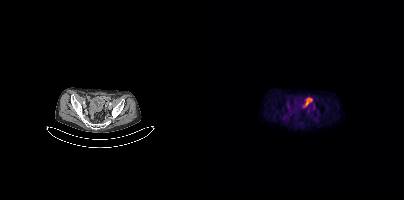
Negative for PSMA-avid disease on this slice.